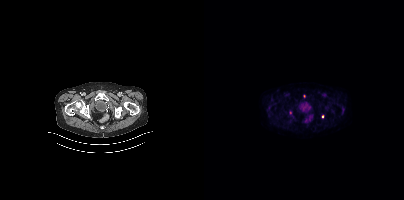
Coordinates are pixels of the whole 404×200 image, on the PET (right) panel. (showing 1 of 3 foci) Small PSMA-avid focus (2 to 4 PET voxels across) near (center x, center y): (322, 116).